modality: PSMA PET/CT | tracer: 18F | view: axial | PET matrix: 168×168
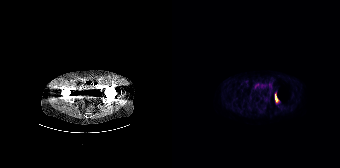
Coordinates are pixels of the whole 340×168 image, on the PET (right) panel. PSMA-avid tumor lesion bounding box (x1, y1, x2, y2): x1=275 y1=92 x2=279 y2=103.